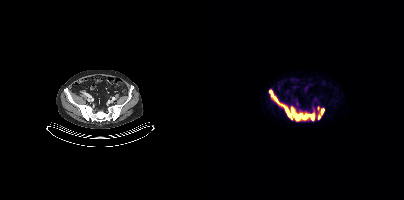
Two-panel axial: CT | PSMA PET, 18F tracer. Acquired on Siemens Biograph mCT Flow 20. PET matrix 200×200, 4.1 mm in-plane voxel size. Coordinates are pixels of the whole 404×200 image, on the PET (right) panel. (showing 4 of 5 foci) PSMA-avid tumor lesion bounding boxes (x0,y0,x1,y1): [269,90,308,120], [310,114,314,120], [321,109,324,113]. Small PSMA-avid focus (2 to 4 PET voxels across) near (center x, center y): (319, 117).